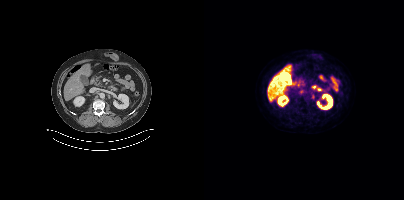
Coordinates are pixels of the whole 404×200 image, on the PET (right) panel. PSMA-avid tumor lesion bounding boxes:
| # | x0 | y0 | x1 | y1 |
|---|---|---|---|---|
| 1 | 311 | 93 | 314 | 98 |
Two-panel axial: CT | PSMA PET, 18F tracer. Slice position z = -457 mm.